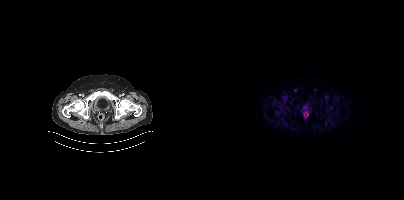
{"modality":"PSMA PET/CT","view":"axial","tracer":"18F","image_size":[404,200],"boxes_on":"pet_panel","coord_format":"x0,y0,x1,y1","psma_avid_lesions":false}